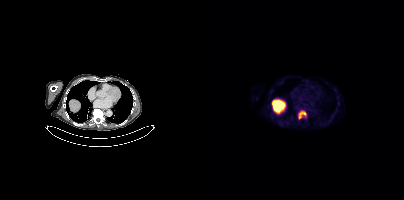
Findings: Coordinates are pixels of the whole 404×200 image, on the PET (right) panel. PSMA-avid tumor lesion bounding box (x1, y1, x2, y2): x1=298 y1=110 x2=306 y2=119.
- Left: CT. Right: PSMA PET, same axial level, 18F-PSMA tracer
- acquired on Siemens Biograph mCT Flow 20
- slice position z = -1096 mm